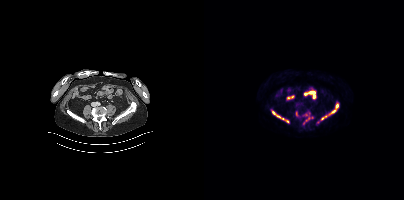
Coordinates are pixels of the whole 404×200 image, on the PET (right) panel. (showing 5 of 7 foci) PSMA-avid tumor lesion bounding boxes (x1, y1, x2, y2): x1=322 y1=110 x2=335 y2=119; x1=272 y1=111 x2=280 y2=118; x1=303 y1=118 x2=309 y2=124. Small PSMA-avid foci (2 to 4 PET voxels across) near (center x, center y): (337, 105); (287, 121). Two-panel axial: CT | PSMA PET, 18F-PSMA tracer.